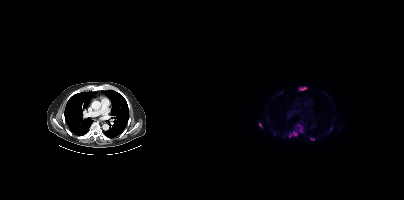
{"modality":"PSMA PET/CT","view":"axial","tracer":"[18F]PSMA-1007","image_size":[404,200],"boxes_on":"pet_panel","coord_format":"x0,y0,x1,y1","partial":true,"lesion_bboxes":[[299,87,306,90],[259,123,262,127],[310,138,314,140]],"small_foci_centers":[[290,135],[295,133]]}